Left: CT. Right: PSMA PET, same axial level, [18F]PSMA-1007 tracer. Slice 164 of 405. PET matrix 200×200, 4.1 mm in-plane voxel size.
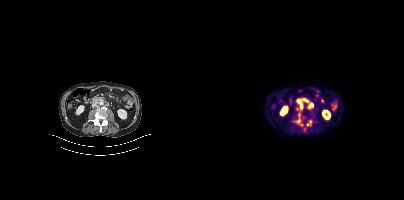
Coordinates are pixels of the whole 404×200 image, on the PET (right) panel. PSMA-avid tumor lesion bounding boxes (partial; 3 more foci not listed):
| # | x0 | y0 | x1 | y1 |
|---|---|---|---|---|
| 1 | 297 | 99 | 302 | 108 |
| 2 | 309 | 103 | 311 | 107 |
Small PSMA-avid foci (2 to 4 PET voxels across) near (center x, center y): (298, 121); (305, 100); (307, 124); (310, 121).